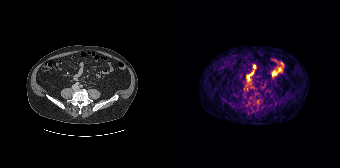
No PSMA-avid tumor lesions on this slice.
modality: PSMA PET/CT | tracer: 68Ga | view: axial